- Paired axial CT (left) and PSMA PET (right), [18F]PSMA-1007 tracer
- PET matrix 200×200, 4.1 mm in-plane voxel size
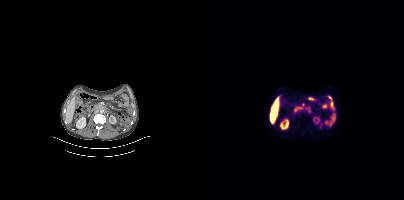
Findings: Coordinates are pixels of the whole 404×200 image, on the PET (right) panel. PSMA-avid tumor lesion bounding box (x0, y0)-(x1, y1): (301, 103)-(311, 113).